Technique: Two-panel axial: CT | PSMA PET, 18F-PSMA tracer. slice 88 of 263.
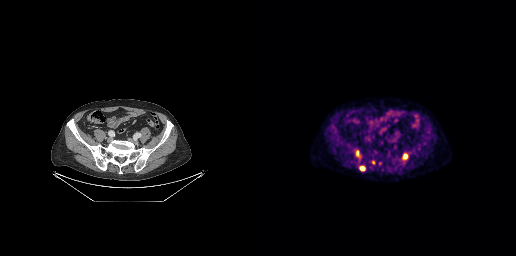
Findings: Coordinates are pixels of the whole 516×256 image, on the PET (right) panel. PSMA-avid tumor lesion bounding boxes (x1, y1, x2, y2): x1=403 y1=153 x2=407 y2=159; x1=356 y1=151 x2=359 y2=156. Small PSMA-avid foci (2 to 4 PET voxels across) near (center x, center y): (362, 168); (373, 162).